Technique: Paired axial CT (left) and PSMA PET (right), 68Ga tracer. acquired on Siemens Biograph mCT Flow 20.
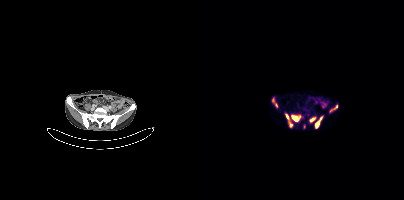
Findings: Coordinates are pixels of the whole 404×200 image, on the PET (right) panel. PSMA-avid tumor lesion bounding boxes (x0, y0)-(x1, y1): (291, 115)-(300, 121); (315, 117)-(322, 128); (272, 98)-(277, 107); (309, 118)-(314, 122); (330, 105)-(337, 111); (286, 114)-(289, 119). Small PSMA-avid foci (2 to 4 PET voxels across) near (center x, center y): (291, 124); (304, 126).